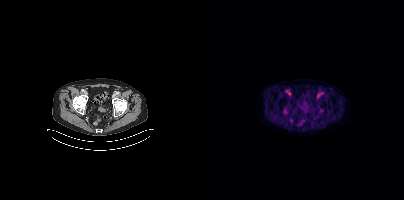
{"image_size":[404,200],"boxes_on":"pet_panel","coord_format":"x0,y0,x1,y1","lesion_bboxes":[],"small_foci_centers":[[284,110]],"modality":"PSMA PET/CT","view":"axial","tracer":"18F"}